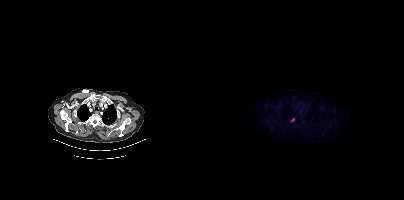
modality: PSMA PET/CT | tracer: 18F | view: axial
Coordinates are pixels of the whole 404×200 image, on the PET (right) panel. PSMA-avid tumor lesion bounding box (x0, y0)-(x1, y1): (290, 117)-(294, 122).